Paired axial CT (left) and PSMA PET (right), [68Ga]Ga-PSMA-11 tracer. PET matrix 200×200, 4.1 mm in-plane voxel size.
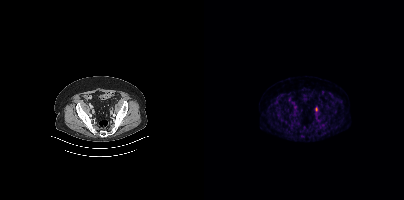
Coordinates are pixels of the whole 404×200 image, on the PET (right) panel. PSMA-avid tumor lesion bounding boxes:
| # | x0 | y0 | x1 | y1 |
|---|---|---|---|---|
| 1 | 315 | 107 | 317 | 111 |